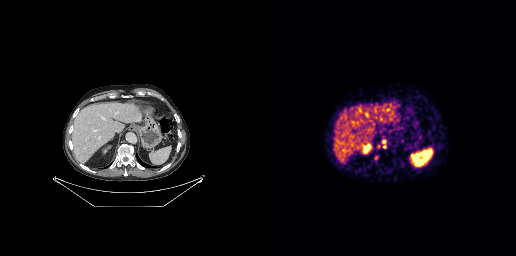
Paired axial CT (left) and PSMA PET (right), [68Ga]Ga-PSMA-11 tracer. Acquired on GE Discovery 690. Slice 90 of 189. Coordinates are pixels of the whole 516×256 image, on the PET (right) panel. PSMA-avid tumor lesion bounding boxes (x0, y0)-(x1, y1): (382, 140)-(386, 148) | (374, 155)-(378, 160). Small PSMA-avid focus (2 to 4 PET voxels across) near (center x, center y): (378, 146).